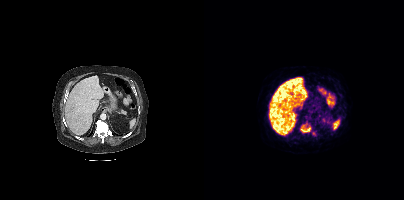
{"modality":"PSMA PET/CT","view":"axial","tracer":"68Ga-PSMA","image_size":[404,200],"boxes_on":"pet_panel","coord_format":"x0,y0,x1,y1","lesion_bboxes":[[300,125,310,132]]}